Two-panel axial: CT | PSMA PET, [18F]PSMA-1007 tracer. PET matrix 200×200, 4.1 mm in-plane voxel size.
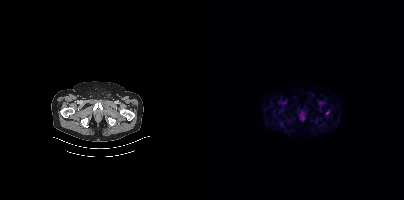
Coordinates are pixels of the whole 404×200 image, on the PET (right) panel. Small PSMA-avid focus (2 to 4 PET voxels across) near (center x, center y): (327, 112).